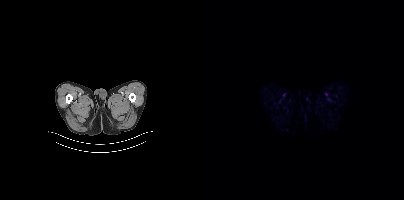
{"modality":"PSMA PET/CT","view":"axial","tracer":"18F","image_size":[404,200],"boxes_on":"pet_panel","coord_format":"x0,y0,x1,y1","psma_avid_lesions":false}